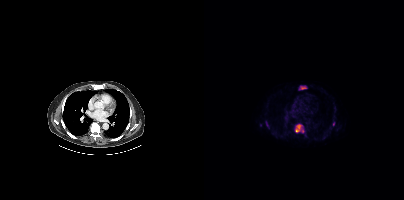
Coordinates are pixels of the whole 404×200 image, on the PET (right) panel. PSMA-avid tumor lesion bounding boxes (x1, y1, x2, y2): x1=295 y1=124 x2=304 y2=132 | x1=299 y1=86 x2=306 y2=89 | x1=266 y1=121 x2=267 y2=125. Small PSMA-avid focus (2 to 4 PET voxels across) near (center x, center y): (333, 123).